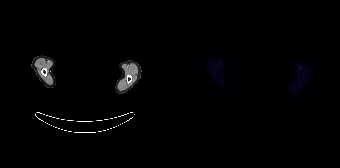
This slice has no annotated PSMA-avid lesion. Left: CT. Right: PSMA PET, same axial level, 18F-PSMA tracer. Slice 151 of 165. PET matrix 168×168, 4.1 mm in-plane voxel size. A rectangle over the head was blacked out to remove identifiable facial features.